Two-panel axial: CT | PSMA PET, 18F-PSMA tracer. PET matrix 200×200, 4.1 mm in-plane voxel size.
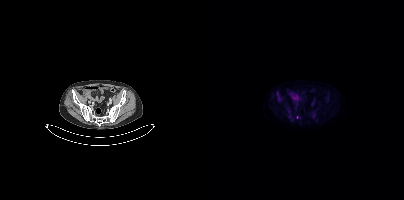
Only PSMA-avid lesion pieces thinner than 2 PET voxels on this slice (not listed).